- Left: CT. Right: PSMA PET, same axial level, 18F-PSMA tracer
- slice 397 of 435
- PET matrix 200×200, 4.1 mm in-plane voxel size
- face de-identified by blanking a block of the head
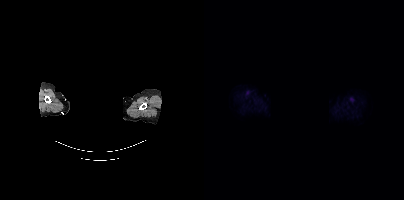
Findings: No tumor lesions annotated on this slice.